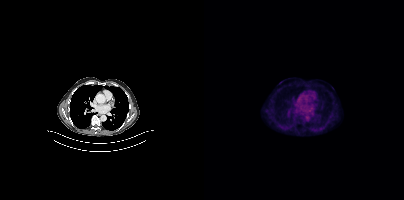
Only PSMA-avid lesion pieces thinner than 2 PET voxels on this slice (not listed).